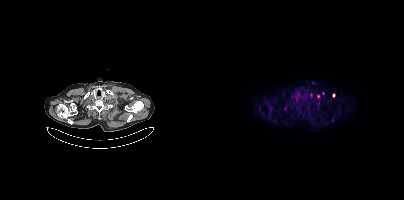
Paired axial CT (left) and PSMA PET (right), [18F]PSMA-1007 tracer. Slice position z = -369 mm. PET matrix 200×200, 4.1 mm in-plane voxel size. Coordinates are pixels of the whole 404×200 image, on the PET (right) panel. (showing 4 of 5 foci) Small PSMA-avid foci (2 to 4 PET voxels across) near (center x, center y): (311, 95) / (333, 95) / (318, 96) / (313, 82).